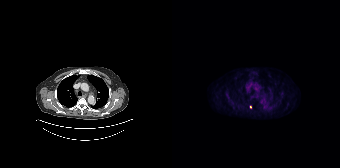
Coordinates are pixels of the whole 340×168 image, on the PET (right) panel. Small PSMA-avid focus (2 to 4 PET voxels across) near (center x, center y): (250, 106).
modality: PSMA PET/CT | tracer: [18F]PSMA-1007 | view: axial